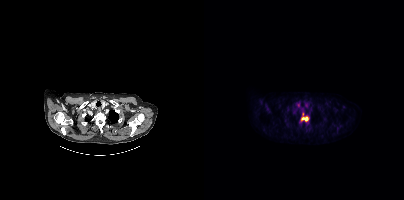
{"image_size":[404,200],"boxes_on":"pet_panel","coord_format":"x0,y0,x1,y1","lesion_bboxes":[[301,113,309,121]],"modality":"PSMA PET/CT","view":"axial","tracer":"18F-PSMA"}